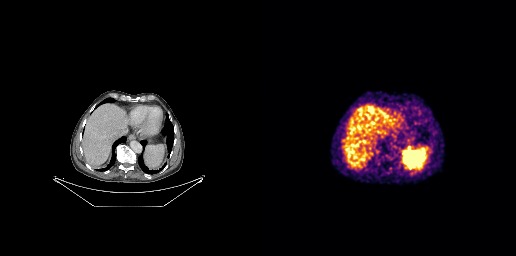
{"modality":"PSMA PET/CT","view":"axial","tracer":"68Ga","image_size":[516,256],"boxes_on":"pet_panel","coord_format":"x0,y0,x1,y1","psma_avid_lesions":false}